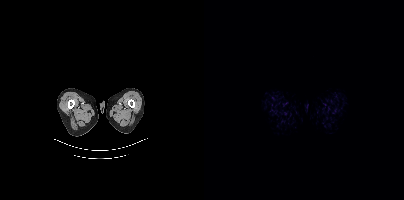
Findings: No tumor lesions annotated on this slice.
Technique: Paired axial CT (left) and PSMA PET (right), [18F]PSMA-1007 tracer. acquired on Siemens Biograph mCT Flow 20.